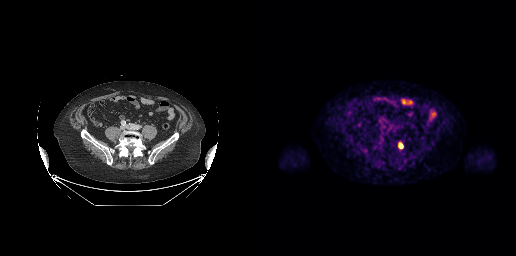
Left: CT. Right: PSMA PET, same axial level, 18F-PSMA tracer. Acquired on GE Discovery 690. Slice 101 of 263. PET matrix 256×256, 2.7 mm in-plane voxel size.
Coordinates are pixels of the whole 516×256 image, on the PET (right) panel. PSMA-avid tumor lesion bounding boxes:
| # | x0 | y0 | x1 | y1 |
|---|---|---|---|---|
| 1 | 398 | 141 | 403 | 149 |